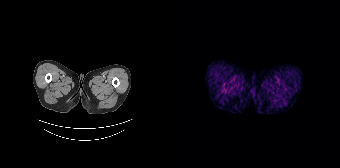
Technique: Paired axial CT (left) and PSMA PET (right), [68Ga]Ga-PSMA-11 tracer. PET matrix 168×168, 4.1 mm in-plane voxel size.
Findings: Negative for PSMA-avid disease on this slice.